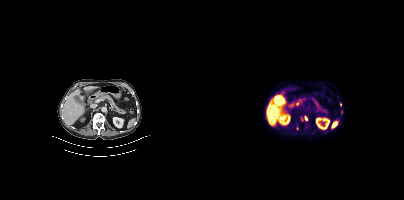
Coordinates are pixels of the whole 404×200 image, on the PET (right) panel. Small PSMA-avid foci (2 to 4 PET voxels across) near (center x, center y): (341, 111); (305, 118); (301, 118); (297, 128); (338, 122); (340, 104).